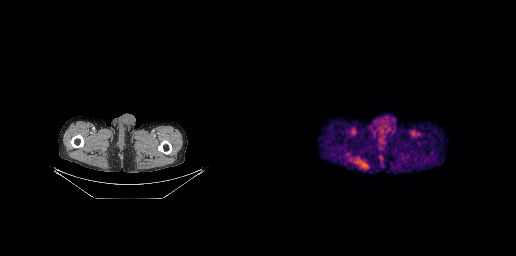
Left: CT. Right: PSMA PET, same axial level, [68Ga]Ga-PSMA-11 tracer. PET matrix 256×256, 2.7 mm in-plane voxel size. No PSMA-avid tumor lesions on this slice.